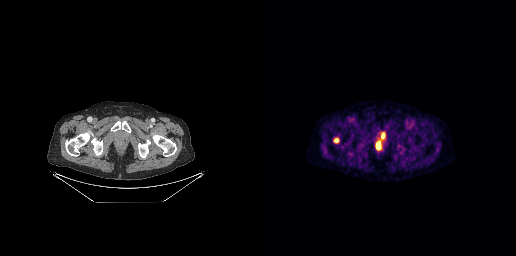
Left: CT. Right: PSMA PET, same axial level, [18F]PSMA-1007 tracer. Acquired on GE Discovery 690.
Coordinates are pixels of the whole 516×256 image, on the PET (right) panel. PSMA-avid tumor lesion bounding boxes:
| # | x0 | y0 | x1 | y1 |
|---|---|---|---|---|
| 1 | 376 | 142 | 380 | 148 |
| 2 | 334 | 138 | 338 | 142 |
| 3 | 382 | 133 | 384 | 137 |